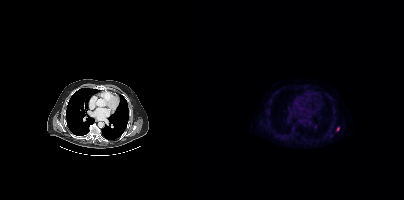
Two-panel axial: CT | PSMA PET, 18F tracer. Acquired on Siemens Biograph mCT Flow 20. Coordinates are pixels of the whole 404×200 image, on the PET (right) panel. Small PSMA-avid focus (2 to 4 PET voxels across) near (center x, center y): (337, 129).